Technique: Left: CT. Right: PSMA PET, same axial level, 18F-PSMA tracer.
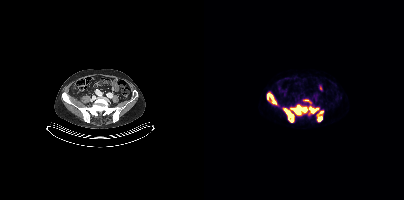
Findings: Coordinates are pixels of the whole 404×200 image, on the PET (right) panel. (showing 5 of 6 foci) PSMA-avid tumor lesion bounding boxes (x0,y0,x1,y1): [291,105,306,114], [284,108,293,122], [267,93,276,104], [309,107,317,114], [318,111,322,121].